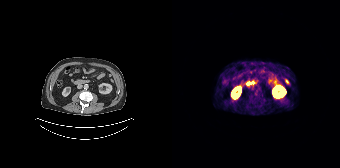
{"modality":"PSMA PET/CT","view":"axial","tracer":"[68Ga]Ga-PSMA-11","image_size":[340,168],"boxes_on":"pet_panel","coord_format":"x0,y0,x1,y1","psma_avid_lesions":false}